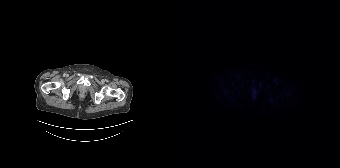
No tumor lesions annotated on this slice.